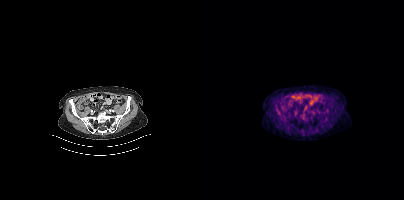
{"modality":"PSMA PET/CT","view":"axial","tracer":"18F-PSMA","image_size":[404,200],"boxes_on":"pet_panel","coord_format":"x0,y0,x1,y1","psma_avid_lesions":false}